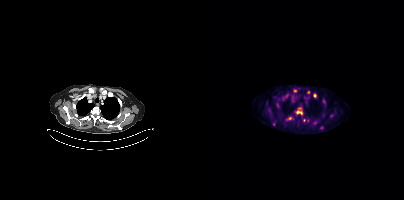
Technique: Left: CT. Right: PSMA PET, same axial level, [18F]PSMA-1007 tracer. acquired on Siemens Biograph mCT Flow 20. PET matrix 200×200, 4.1 mm in-plane voxel size.
Findings: Coordinates are pixels of the whole 404×200 image, on the PET (right) panel. (showing 6 of 10 foci) PSMA-avid tumor lesion bounding boxes (x1, y1, x2, y2): x1=296 y1=110 x2=302 y2=114 | x1=313 y1=93 x2=316 y2=97. Small PSMA-avid foci (2 to 4 PET voxels across) near (center x, center y): (295, 90) | (308, 92) | (323, 100) | (290, 118).